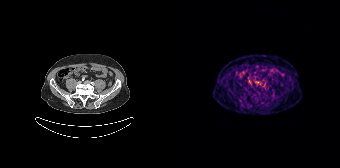
Coordinates are pixels of the whole 340×168 image, on the PET (right) panel. Small PSMA-avid focus (2 to 4 PET voxels across) near (center x, center y): (249, 81).